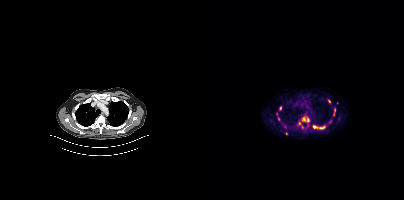
Coordinates are pixels of the whole 404×200 image, on the PET (right) panel. (showing 8 of 11 foci) PSMA-avid tumor lesion bounding boxes (x0,y0,x1,y1): [302,116,309,122] [312,125,325,129]. Small PSMA-avid foci (2 to 4 PET voxels across) near (center x, center y): (329, 101) (280, 108) (299, 123) (334, 110) (302, 127) (278, 119).